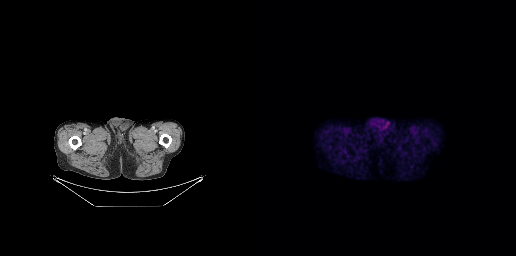
Negative for PSMA-avid disease on this slice. Paired axial CT (left) and PSMA PET (right), 18F tracer. Slice position z = -872 mm. PET matrix 256×256, 2.7 mm in-plane voxel size.